- Two-panel axial: CT | PSMA PET, 18F tracer
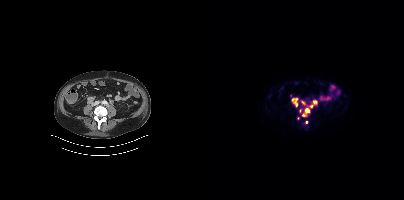
Findings: Coordinates are pixels of the whole 404×200 image, on the PET (right) panel. (showing 6 of 8 foci) PSMA-avid tumor lesion bounding boxes (x0,y0,x1,y1): [292,98,297,106]; [310,101,316,107]; [305,108,309,112]. Small PSMA-avid foci (2 to 4 PET voxels across) near (center x, center y): (303, 101); (306, 122); (303, 114).